Technique: Left: CT. Right: PSMA PET, same axial level, 18F tracer. acquired on Siemens Biograph mCT Flow 20. slice 318 of 417.
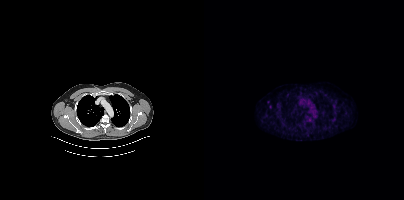
Findings: This slice has no annotated PSMA-avid lesion.